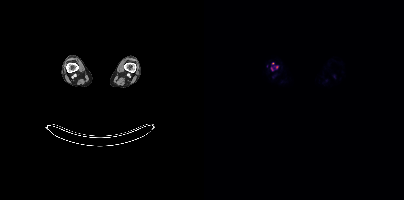
modality: PSMA PET/CT | tracer: 18F-PSMA | view: axial
Coordinates are pixels of the whole 404×200 image, on the PET (right) panel. (showing 1 of 2 foci) Small PSMA-avid focus (2 to 4 PET voxels across) near (center x, center y): (276, 66).